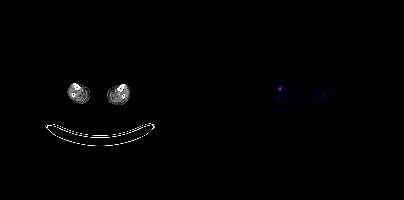
{"modality":"PSMA PET/CT","view":"axial","tracer":"[18F]PSMA-1007","image_size":[404,200],"boxes_on":"pet_panel","coord_format":"x0,y0,x1,y1","lesion_bboxes":[],"small_foci_centers":[[280,88]]}